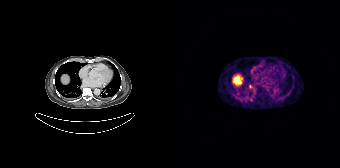
{"modality":"PSMA PET/CT","view":"axial","tracer":"[68Ga]Ga-PSMA-11","image_size":[340,168],"boxes_on":"pet_panel","coord_format":"x0,y0,x1,y1","lesion_bboxes":[],"small_foci_centers":[[250,86]]}